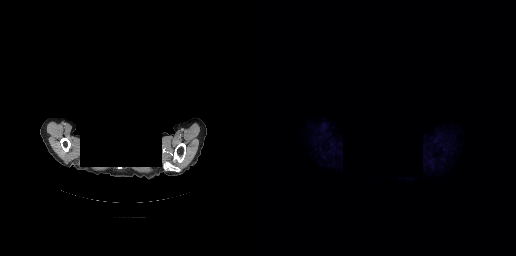
Left: CT. Right: PSMA PET, same axial level, 18F-PSMA tracer. Head region blanked for anonymization (face removed). This slice has no annotated PSMA-avid lesion.